Any black rectangle over the head is a privacy mask, not anatomy. Two-panel axial: CT | PSMA PET, [18F]PSMA-1007 tracer. Slice position z = -863 mm. PET matrix 200×200, 4.1 mm in-plane voxel size.
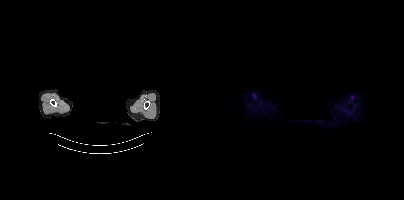
No PSMA-avid tumor lesions on this slice.